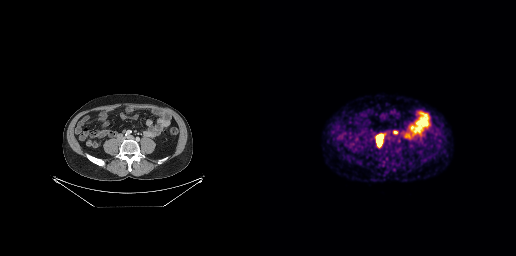
Left: CT. Right: PSMA PET, same axial level, [68Ga]Ga-PSMA-11 tracer. PET matrix 256×256, 2.7 mm in-plane voxel size. Coordinates are pixels of the whole 516×256 image, on the PET (right) panel. PSMA-avid tumor lesion bounding boxes (x1, y1, x2, y2): x1=375 y1=133 x2=383 y2=147 | x1=393 y1=130 x2=398 y2=134.